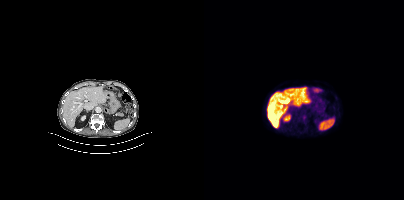
This slice has no annotated PSMA-avid lesion. Two-panel axial: CT | PSMA PET, [18F]PSMA-1007 tracer. PET matrix 200×200, 4.1 mm in-plane voxel size.